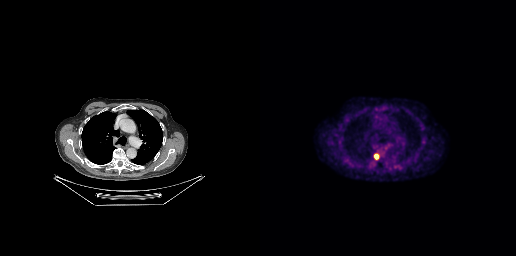
modality: PSMA PET/CT | tracer: 18F-PSMA | view: axial
Coordinates are pixels of the whole 516×256 image, on the PET (right) panel. PSMA-avid tumor lesion bounding box (x0, y0)-(x1, y1): (374, 154)-(382, 159).